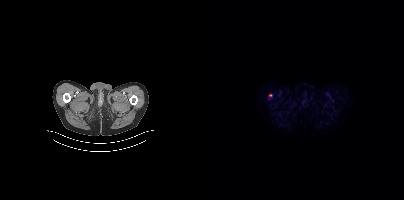
{"modality":"PSMA PET/CT","view":"axial","tracer":"18F","image_size":[404,200],"boxes_on":"pet_panel","coord_format":"x0,y0,x1,y1","lesion_bboxes":[],"small_foci_centers":[[270,95]]}